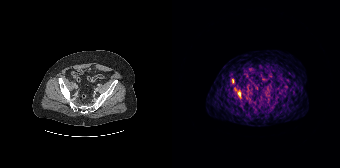
{"image_size":[340,168],"boxes_on":"pet_panel","coord_format":"x0,y0,x1,y1","lesion_bboxes":[[238,91,240,97]],"small_foci_centers":[[232,80]],"modality":"PSMA PET/CT","view":"axial","tracer":"68Ga"}